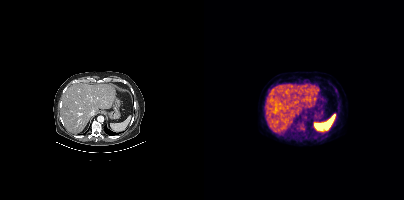
Coordinates are pixels of the whole 404×200 image, on the PET (right) panel. Small PSMA-avid focus (2 to 4 PET voxels across) near (center x, center y): (302, 127).